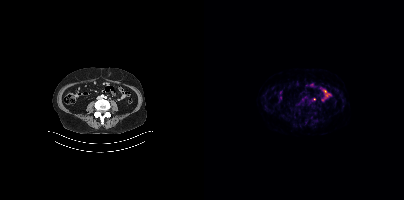
modality: PSMA PET/CT | tracer: 18F-PSMA | view: axial | PET matrix: 200×200
Only PSMA-avid lesion pieces thinner than 2 PET voxels on this slice (not listed).